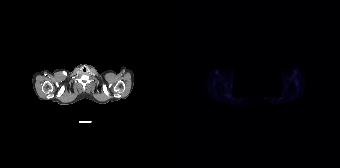
Negative for PSMA-avid disease on this slice. Some pixels were blanked for anonymization. Paired axial CT (left) and PSMA PET (right), 18F tracer. Slice 143 of 165.